Two-panel axial: CT | PSMA PET, 18F-PSMA tracer. Slice position z = -979 mm. PET matrix 200×200, 4.1 mm in-plane voxel size.
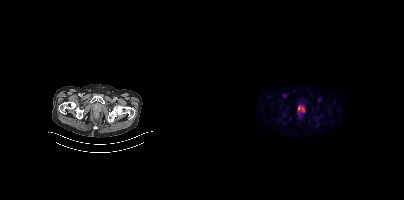
Coordinates are pixels of the whole 404×200 image, on the PET (right) panel. PSMA-avid tumor lesion bounding boxes (x0, y0)-(x1, y1): (302, 107)-(304, 111) / (298, 106)-(300, 110).